Two-panel axial: CT | PSMA PET, 18F tracer. Slice 169 of 405. PET matrix 200×200, 4.1 mm in-plane voxel size.
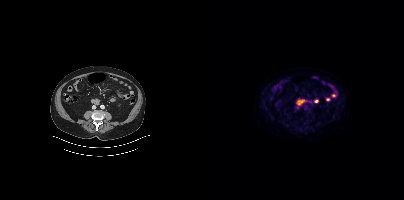
No PSMA-avid tumor lesions on this slice.